Technique: Left: CT. Right: PSMA PET, same axial level, [18F]PSMA-1007 tracer. acquired on Siemens Biograph 64-4R TruePoint. PET matrix 168×168, 4.1 mm in-plane voxel size.
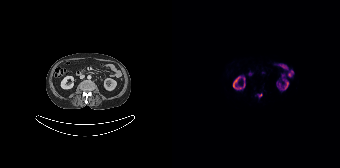
Findings: Coordinates are pixels of the whole 340×168 image, on the PET (right) panel. PSMA-avid tumor lesion bounding box (x0, y0)-(x1, y1): (258, 93)-(262, 97).